Technique: Two-panel axial: CT | PSMA PET, [18F]PSMA-1007 tracer.
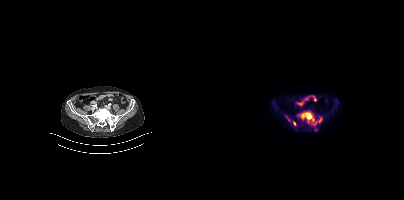
Findings: Coordinates are pixels of the whole 404×200 image, on the PET (right) panel. PSMA-avid tumor lesion bounding boxes (x0,y0,x1,y1): [296,111,322,131] [293,121,296,125] [285,116,289,120]. Small PSMA-avid focus (2 to 4 PET voxels across) near (center x, center y): (337, 103).